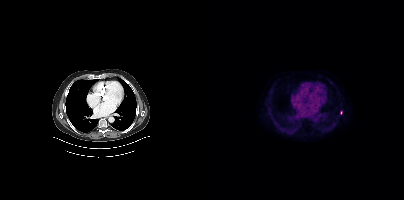
Only PSMA-avid lesion pieces thinner than 2 PET voxels on this slice (not listed).
modality: PSMA PET/CT | tracer: 18F | view: axial